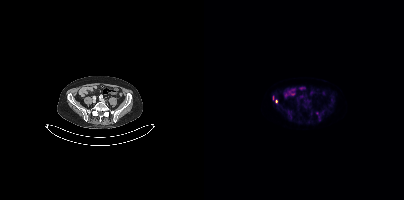
- Left: CT. Right: PSMA PET, same axial level, [18F]PSMA-1007 tracer
- acquired on Siemens Biograph mCT Flow 20
- PET matrix 200×200, 4.1 mm in-plane voxel size
Findings: Coordinates are pixels of the whole 404×200 image, on the PET (right) panel. (showing 1 of 2 foci) Small PSMA-avid focus (2 to 4 PET voxels across) near (center x, center y): (276, 101).